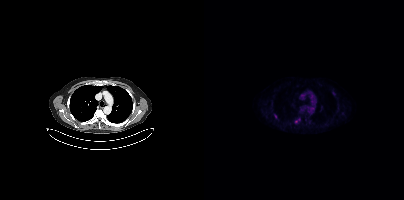
Coordinates are pixels of the whole 404×200 image, on the PET (right) panel. (showing 1 of 2 foci) Small PSMA-avid focus (2 to 4 PET voxels across) near (center x, center y): (275, 116).